- Two-panel axial: CT | PSMA PET, 68Ga tracer
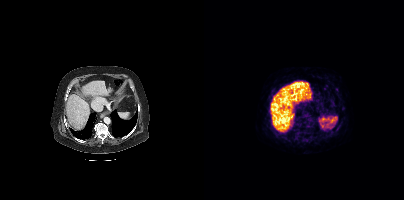
Findings: No PSMA-avid tumor lesions on this slice.